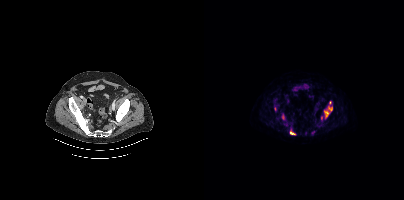
{"image_size":[404,200],"boxes_on":"pet_panel","coord_format":"x0,y0,x1,y1","partial":true,"lesion_bboxes":[[324,106,332,118],[290,131,295,134]],"small_foci_centers":[[329,103],[321,117]],"modality":"PSMA PET/CT","view":"axial","tracer":"[18F]PSMA-1007"}